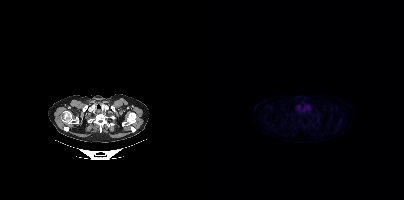
modality: PSMA PET/CT | tracer: 18F-PSMA | view: axial
No PSMA-avid tumor lesions on this slice.